- Paired axial CT (left) and PSMA PET (right), [68Ga]Ga-PSMA-11 tracer
- PET matrix 168×168, 4.1 mm in-plane voxel size
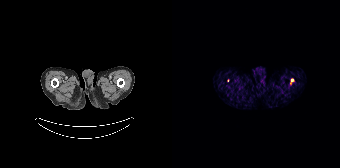
Findings: Coordinates are pixels of the whole 340×168 image, on the PET (right) panel. (showing 1 of 2 foci) Small PSMA-avid focus (2 to 4 PET voxels across) near (center x, center y): (292, 79).